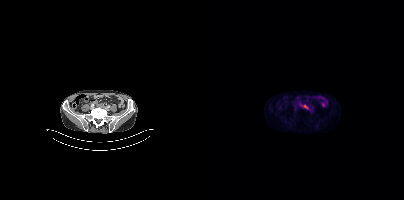
{"modality":"PSMA PET/CT","view":"axial","tracer":"18F-PSMA","image_size":[404,200],"boxes_on":"pet_panel","coord_format":"x0,y0,x1,y1","lesion_bboxes":[[301,104,308,109]]}